- Two-panel axial: CT | PSMA PET, [18F]PSMA-1007 tracer
- PET matrix 200×200, 4.1 mm in-plane voxel size
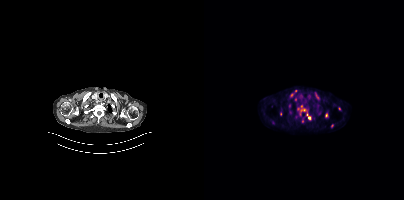
Findings: Coordinates are pixels of the whole 404×200 image, on the PET (right) panel. PSMA-avid tumor lesion bounding boxes (x1, y1, x2, y2): x1=297 y1=105 x2=311 y2=120 / x1=316 y1=94 x2=319 y2=98 / x1=280 y1=111 x2=282 y2=115. Small PSMA-avid foci (2 to 4 PET voxels across) near (center x, center y): (273, 122) / (326, 115) / (302, 121) / (291, 95) / (332, 125) / (295, 90).